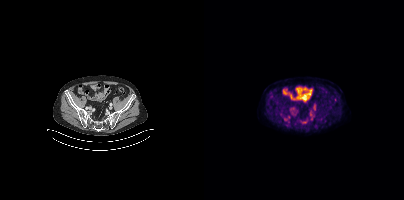
{"modality":"PSMA PET/CT","view":"axial","tracer":"18F","image_size":[404,200],"boxes_on":"pet_panel","coord_format":"x0,y0,x1,y1","lesion_bboxes":[],"small_foci_centers":[[311,118]]}